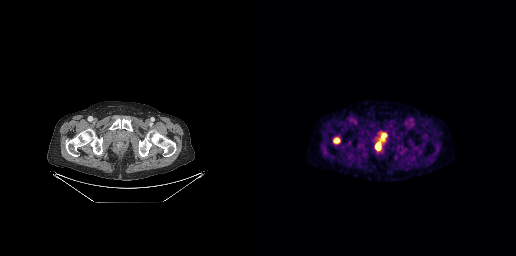
Coordinates are pixels of the whole 516×256 image, on the PET (right) panel. PSMA-avid tumor lesion bounding boxes (x1, y1, x2, y2): x1=333 y1=137 x2=339 y2=143; x1=375 y1=142 x2=380 y2=149. Small PSMA-avid focus (2 to 4 PET voxels across) near (center x, center y): (383, 135).